Paired axial CT (left) and PSMA PET (right), 18F tracer. Acquired on Siemens Biograph mCT Flow 20. PET matrix 200×200, 4.1 mm in-plane voxel size.
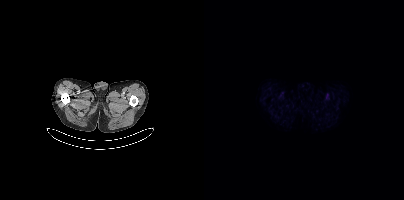
No tumor lesions annotated on this slice.